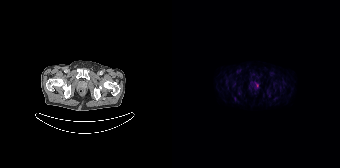
modality: PSMA PET/CT | tracer: 18F | view: axial
Coordinates are pixels of the whole 340×168 image, on the PET (right) panel. PSMA-avid tumor lesion bounding box (x0,y0,x1,y1): [255,83,258,87].